Technique: Two-panel axial: CT | PSMA PET, [18F]PSMA-1007 tracer. slice 19 of 508.
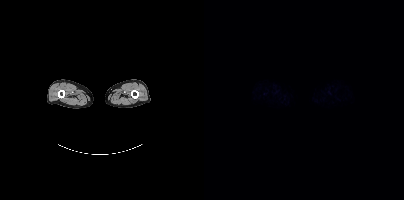
Findings: This slice has no annotated PSMA-avid lesion.